- Paired axial CT (left) and PSMA PET (right), [18F]PSMA-1007 tracer
- slice position z = -34 mm
- PET matrix 200×200, 4.1 mm in-plane voxel size
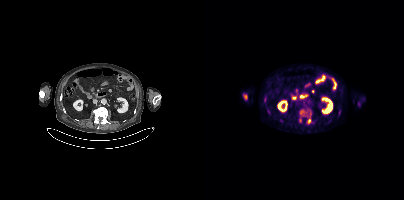
Findings: Coordinates are pixels of the whole 404×200 image, on the PET (right) panel. (showing 3 of 5 foci) PSMA-avid tumor lesion bounding box (x0, y0)-(x1, y1): (308, 119)-(310, 123). Small PSMA-avid foci (2 to 4 PET voxels across) near (center x, center y): (264, 99); (301, 112).